Two-panel axial: CT | PSMA PET, 18F tracer. Acquired on Siemens Biograph mCT Flow 20. PET matrix 200×200, 4.1 mm in-plane voxel size.
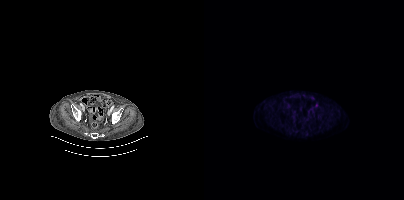
Coordinates are pixels of the whole 404×200 image, on the PET (right) panel. Small PSMA-avid focus (2 to 4 PET voxels across) near (center x, center y): (316, 104).